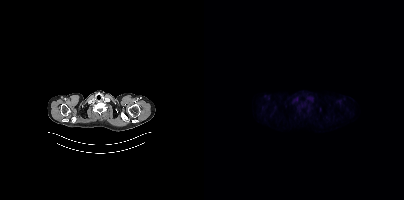
No tumor lesions annotated on this slice.